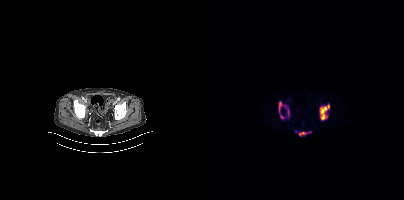
Coordinates are pixels of the whole 404×200 image, on the PET (right) panel. PSMA-avid tumor lesion bounding boxes (partial; 1 more focus not listed):
| # | x0 | y0 | x1 | y1 |
|---|---|---|---|---|
| 1 | 320 | 104 | 329 | 120 |
| 2 | 279 | 101 | 286 | 112 |
| 3 | 299 | 132 | 306 | 135 |
| 4 | 280 | 114 | 283 | 118 |
| 5 | 288 | 110 | 289 | 114 |
Two-panel axial: CT | PSMA PET, 18F tracer.